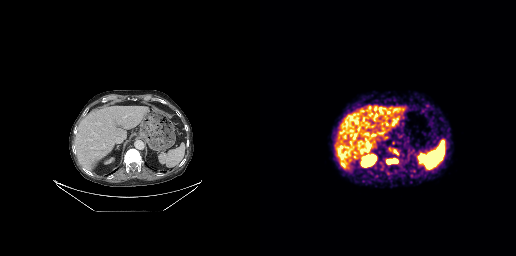
Findings: Coordinates are pixels of the whole 516×256 image, on the PET (right) panel. PSMA-avid tumor lesion bounding boxes (x1, y1, x2, y2): x1=387 y1=159 x2=397 y2=164 | x1=393 y1=149 x2=398 y2=154. Small PSMA-avid focus (2 to 4 PET voxels across) near (center x, center y): (390, 149).
- Two-panel axial: CT | PSMA PET, [68Ga]Ga-PSMA-11 tracer
- slice 157 of 263
- PET matrix 256×256, 2.7 mm in-plane voxel size